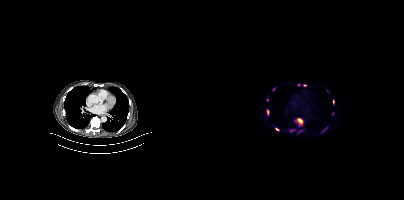
Paired axial CT (left) and PSMA PET (right), [18F]PSMA-1007 tracer. Acquired on Siemens Biograph mCT Flow 20. Slice 259 of 387. PET matrix 200×200, 4.1 mm in-plane voxel size.
Coordinates are pixels of the whole 404×200 image, on the PET (right) panel. PSMA-avid tumor lesion bounding boxes (partial; 1 more focus not listed):
| # | x0 | y0 | x1 | y1 |
|---|---|---|---|---|
| 1 | 297 | 118 | 302 | 126 |
| 2 | 266 | 109 | 269 | 114 |
| 3 | 322 | 127 | 327 | 132 |
| 4 | 290 | 129 | 294 | 132 |
| 5 | 275 | 127 | 279 | 130 |
| 6 | 333 | 99 | 334 | 104 |
| 7 | 298 | 130 | 302 | 133 |
Small PSMA-avid foci (2 to 4 PET voxels across) near (center x, center y): (304, 85); (273, 89); (267, 100); (332, 113); (298, 84).